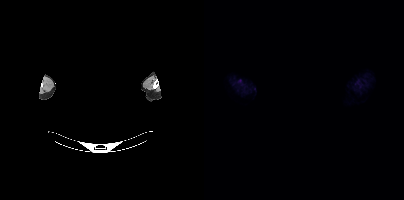
No PSMA-avid tumor lesions on this slice.
A rectangular block over the head has been blanked out for de-identification.